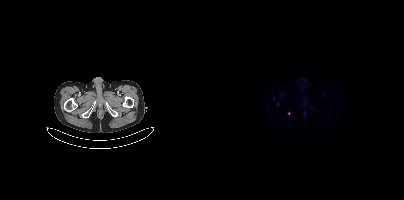
{"image_size":[404,200],"boxes_on":"pet_panel","coord_format":"x0,y0,x1,y1","partial":true,"lesion_bboxes":[],"small_foci_centers":[[273,98]],"modality":"PSMA PET/CT","view":"axial","tracer":"68Ga-PSMA"}